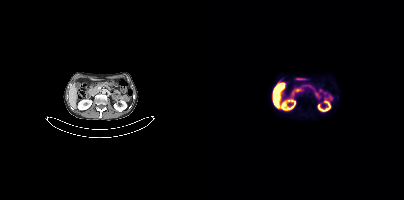
This slice has no annotated PSMA-avid lesion. Left: CT. Right: PSMA PET, same axial level, [18F]PSMA-1007 tracer. Acquired on Siemens Biograph mCT Flow 20.